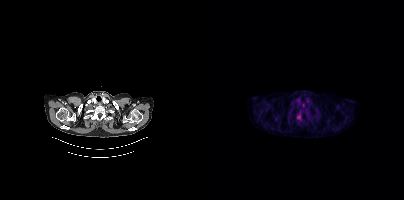
{"modality":"PSMA PET/CT","view":"axial","tracer":"18F-PSMA","image_size":[404,200],"boxes_on":"pet_panel","coord_format":"x0,y0,x1,y1","lesion_bboxes":[[297,115,299,119]]}